Paired axial CT (left) and PSMA PET (right), 18F tracer.
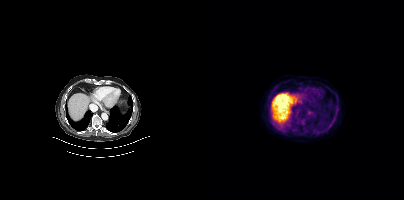
No tumor lesions annotated on this slice.